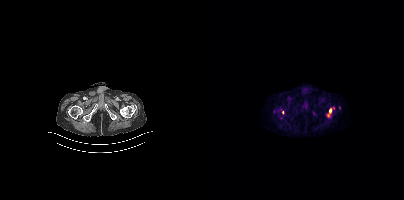
Coordinates are pixels of the whole 404×200 image, on the PET (right) panel. (showing 4 of 5 foci) PSMA-avid tumor lesion bounding boxes (x1, y1, x2, y2): x1=326 y1=107 x2=334 y2=117 / x1=282 y1=110 x2=284 y2=114. Small PSMA-avid foci (2 to 4 PET voxels across) near (center x, center y): (281, 117) / (339, 107).